Left: CT. Right: PSMA PET, same axial level, [68Ga]Ga-PSMA-11 tracer. PET matrix 200×200, 4.1 mm in-plane voxel size.
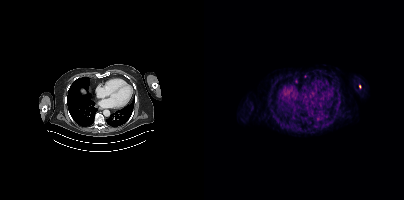
Only PSMA-avid lesion pieces thinner than 2 PET voxels on this slice (not listed).